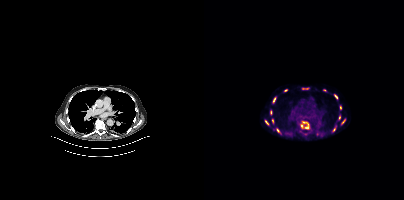
Coordinates are pixels of the whole 404×200 image, on the PET (right) panel. PSMA-avid tumor lesion bounding boxes (x1, y1, x2, y2): x1=300 y1=121 x2=309 y2=129 | x1=302 y1=87 x2=309 y2=89 | x1=272 y1=97 x2=276 y2=103 | x1=334 y1=94 x2=338 y2=99 | x1=338 y1=115 x2=340 y2=119 | x1=265 y1=120 x2=268 y2=124 | x1=340 y1=105 x2=341 y2=109 | x1=342 y1=119 x2=345 y2=123. Small PSMA-avid foci (2 to 4 PET voxels across) near (center x, center y): (270, 112) | (334, 129) | (278, 130) | (272, 120) | (324, 90).